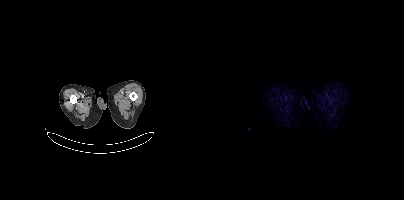
Two-panel axial: CT | PSMA PET, 18F-PSMA tracer. Slice 12 of 425. PET matrix 200×200, 4.1 mm in-plane voxel size. Negative for PSMA-avid disease on this slice.